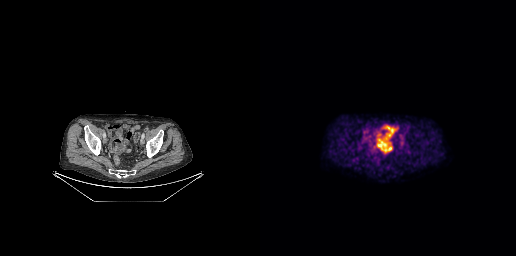
No tumor lesions annotated on this slice.